Two-panel axial: CT | PSMA PET, [18F]PSMA-1007 tracer. Slice position z = -683 mm. PET matrix 256×256, 2.7 mm in-plane voxel size.
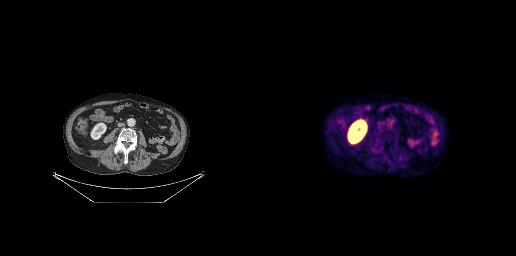
Only PSMA-avid lesion pieces thinner than 2 PET voxels on this slice (not listed).